Two-panel axial: CT | PSMA PET, 68Ga-PSMA tracer. Slice position z = -745 mm. PET matrix 200×200, 4.1 mm in-plane voxel size.
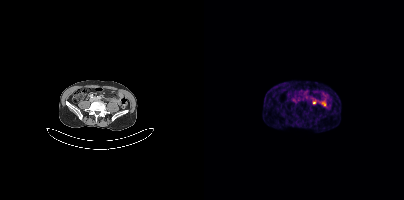
No tumor lesions annotated on this slice.